- Paired axial CT (left) and PSMA PET (right), 18F tracer
- slice 19 of 165
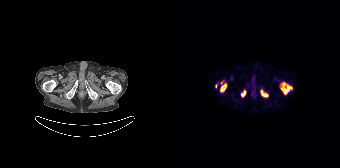
Findings: Coordinates are pixels of the whole 340×168 image, on the PET (right) panel. PSMA-avid tumor lesion bounding boxes (x1, y1, x2, y2): x1=280 y1=82 x2=292 y2=94 | x1=220 y1=83 x2=226 y2=92 | x1=260 y1=90 x2=268 y2=97 | x1=241 y1=90 x2=245 y2=96. Small PSMA-avid foci (2 to 4 PET voxels across) near (center x, center y): (215, 86) | (221, 82).